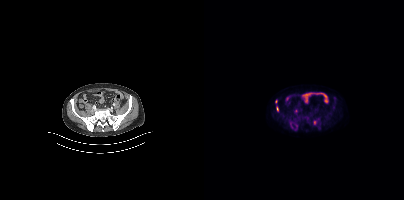
{"modality":"PSMA PET/CT","view":"axial","tracer":"[18F]PSMA-1007","image_size":[404,200],"boxes_on":"pet_panel","coord_format":"x0,y0,x1,y1","lesion_bboxes":[[276,106,278,111]],"small_foci_centers":[[314,122],[296,110],[276,101],[296,125]]}